Left: CT. Right: PSMA PET, same axial level, [18F]PSMA-1007 tracer. Acquired on Siemens Biograph 64-4R TruePoint. PET matrix 168×168, 4.1 mm in-plane voxel size. The face region was removed for patient privacy by blanking a rectangle over the head.
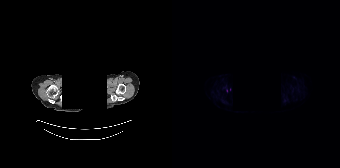
Only PSMA-avid lesion pieces thinner than 2 PET voxels on this slice (not listed).